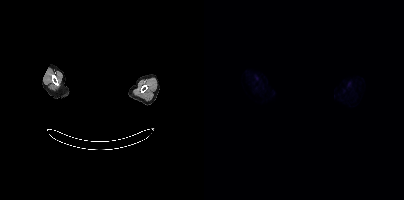
de-identification: facial region redacted | modality: PSMA PET/CT | tracer: 18F | view: axial
No PSMA-avid tumor lesions on this slice.